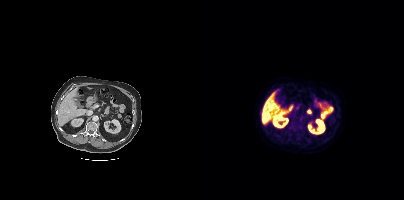
Paired axial CT (left) and PSMA PET (right), 18F tracer. PET matrix 200×200, 4.1 mm in-plane voxel size. No tumor lesions annotated on this slice.